Paired axial CT (left) and PSMA PET (right), [18F]PSMA-1007 tracer. Slice position z = 32 mm. PET matrix 200×200, 4.1 mm in-plane voxel size.
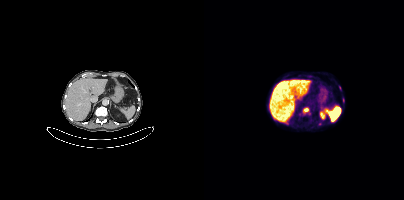
Coordinates are pixels of the whole 404×200 image, on the PET (right) panel. PSMA-avid tumor lesion bounding boxes:
| # | x0 | y0 | x1 | y1 |
|---|---|---|---|---|
| 1 | 304 | 108 | 308 | 111 |